- privacy masking over the head, with the pixels inside a rectangle set to black
- Left: CT. Right: PSMA PET, same axial level, 18F-PSMA tracer
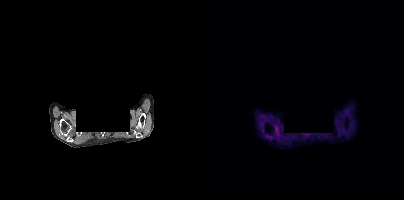
Findings: This slice has no annotated PSMA-avid lesion.